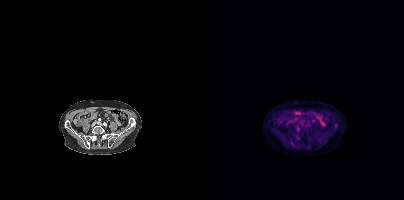
Two-panel axial: CT | PSMA PET, 18F tracer. Acquired on Siemens Biograph mCT Flow 20. Slice 127 of 389. PET matrix 200×200, 4.1 mm in-plane voxel size. Coordinates are pixels of the whole 404×200 image, on the PET (right) panel. Small PSMA-avid foci (2 to 4 PET voxels across) near (center x, center y): (335, 125); (298, 128); (292, 144).